modality: PSMA PET/CT | tracer: 18F | view: axial | PET matrix: 200×200
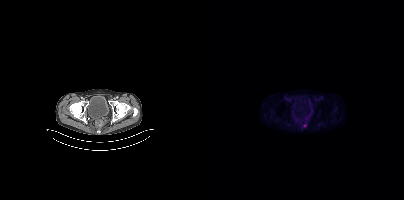
Coordinates are pixels of the whole 404×200 image, on the PET (right) panel. Small PSMA-avid focus (2 to 4 PET voxels across) near (center x, center y): (304, 125).